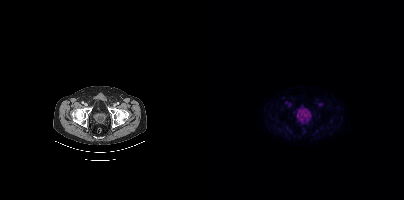
No PSMA-avid tumor lesions on this slice.